modality: PSMA PET/CT | tracer: [18F]PSMA-1007 | view: axial
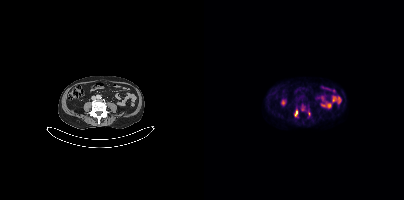
Coordinates are pixels of the whole 404×200 image, on the PET (right) panel. (showing 1 of 3 foci) PSMA-avid tumor lesion bounding box (x0,y0,x1,y1): [294,110,297,116].